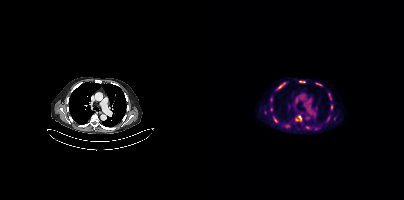
Findings: Coordinates are pixels of the whole 404×200 image, on the PET (right) panel. (showing 9 of 10 foci) PSMA-avid tumor lesion bounding boxes (x0,y0,x1,y1): [277,82,285,89], [296,115,301,120], [299,81,305,82], [274,117,277,122], [316,83,321,85], [329,93,330,97]. Small PSMA-avid foci (2 to 4 PET voxels across) near (center x, center y): (331, 107), (271, 109), (328, 118).
Technique: Two-panel axial: CT | PSMA PET, 18F tracer.